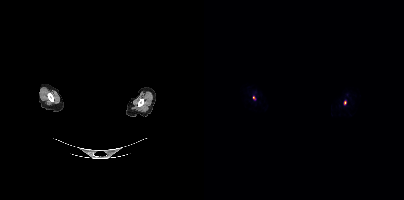
{"modality":"PSMA PET/CT","view":"axial","tracer":"18F-PSMA","image_size":[404,200],"boxes_on":"pet_panel","coord_format":"x0,y0,x1,y1","lesion_bboxes":[],"small_foci_centers":[[344,102],[253,97]],"deidentification":"facial region redacted"}